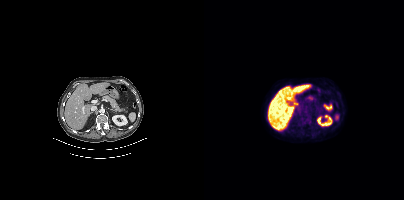
Technique: Two-panel axial: CT | PSMA PET, 18F-PSMA tracer. acquired on Siemens Biograph mCT Flow 20. slice position z = -1214 mm. PET matrix 200×200, 4.1 mm in-plane voxel size.
Findings: No tumor lesions annotated on this slice.